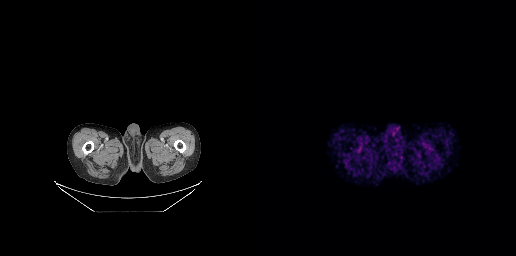
No PSMA-avid tumor lesions on this slice.